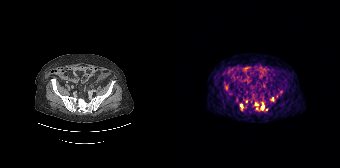
{"modality":"PSMA PET/CT","view":"axial","tracer":"68Ga-PSMA","image_size":[340,168],"boxes_on":"pet_panel","coord_format":"x0,y0,x1,y1","partial":true,"lesion_bboxes":[[261,103,264,110],[270,97,274,101],[240,104,242,108]],"small_foci_centers":[[256,104],[226,87],[246,101],[266,109]]}